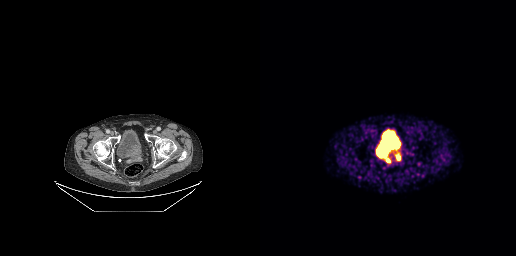
Technique: Two-panel axial: CT | PSMA PET, 68Ga tracer. PET matrix 256×256, 2.7 mm in-plane voxel size.
Findings: Coordinates are pixels of the whole 516×256 image, on the PET (right) panel. PSMA-avid tumor lesion bounding boxes (x0, y0)-(x1, y1): (392, 148)-(400, 160) | (385, 155)-(390, 163).